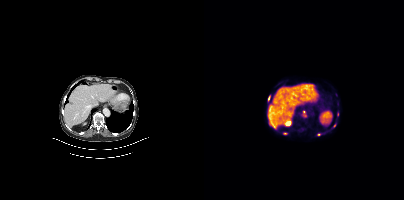
{"modality":"PSMA PET/CT","view":"axial","tracer":"68Ga","image_size":[404,200],"boxes_on":"pet_panel","coord_format":"x0,y0,x1,y1","partial":true,"lesion_bboxes":[[303,111,306,116],[283,132,287,134]],"small_foci_centers":[[318,134],[268,98],[334,125]]}